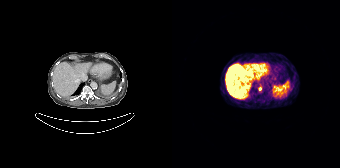
Paired axial CT (left) and PSMA PET (right), [68Ga]Ga-PSMA-11 tracer. Slice 117 of 195. Coordinates are pixels of the whole 340×168 image, on the PET (right) panel. Small PSMA-avid focus (2 to 4 PET voxels across) near (center x, center y): (259, 88).